Two-panel axial: CT | PSMA PET, 18F-PSMA tracer. Slice 111 of 462. PET matrix 200×200, 4.1 mm in-plane voxel size.
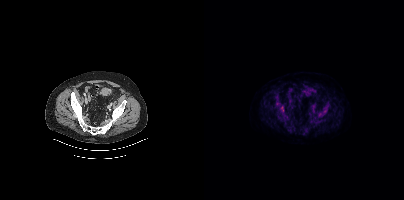
Negative for PSMA-avid disease on this slice.